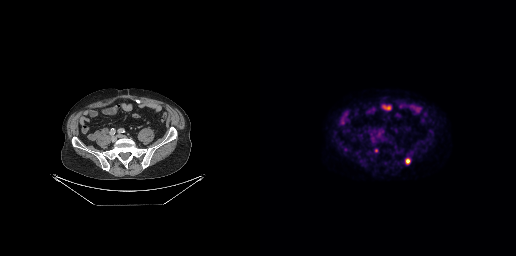
Paired axial CT (left) and PSMA PET (right), 18F-PSMA tracer. Slice position z = -606 mm. PET matrix 256×256, 2.7 mm in-plane voxel size. Coordinates are pixels of the whole 516×256 image, on the PET (right) panel. PSMA-avid tumor lesion bounding box (x0, y0)-(x1, y1): (405, 158)-(410, 164). Small PSMA-avid focus (2 to 4 PET voxels across) near (center x, center y): (375, 150).